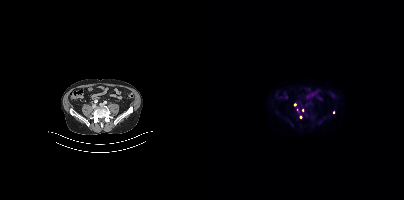
Two-panel axial: CT | PSMA PET, 18F-PSMA tracer. Acquired on Siemens Biograph mCT Flow 20. Slice position z = -1282 mm. Only PSMA-avid lesion pieces thinner than 2 PET voxels on this slice (not listed).